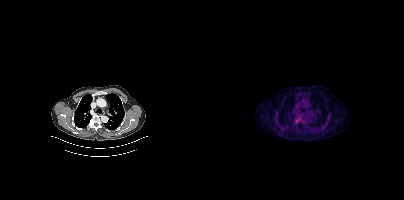
Findings: Coordinates are pixels of the whole 404×200 image, on the PET (right) panel. Small PSMA-avid focus (2 to 4 PET voxels across) near (center x, center y): (296, 120).
Technique: Two-panel axial: CT | PSMA PET, 18F-PSMA tracer. acquired on Siemens Biograph mCT Flow 20. slice position z = 448 mm. PET matrix 200×200, 4.1 mm in-plane voxel size.